- Paired axial CT (left) and PSMA PET (right), 18F tracer
- slice position z = -690 mm
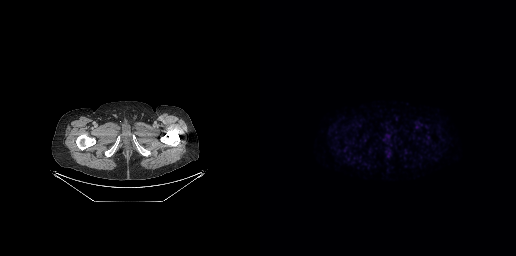
Findings: No tumor lesions annotated on this slice.